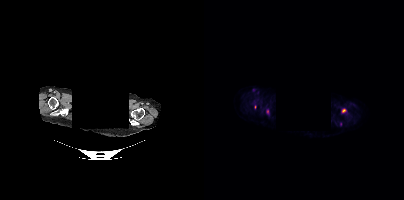
De-identified by setting a box covering the face to black before release.
Coordinates are pixels of the whole 404×200 image, on the PET (right) panel. (showing 2 of 3 foci) Small PSMA-avid foci (2 to 4 PET voxels across) near (center x, center y): (343, 110) (267, 111).